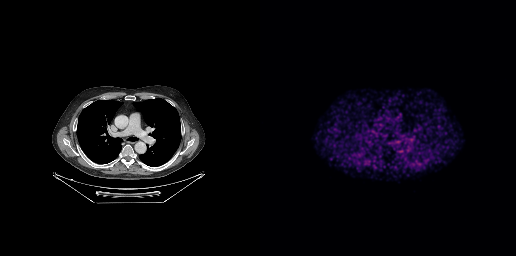
{"modality":"PSMA PET/CT","view":"axial","tracer":"68Ga","image_size":[516,256],"boxes_on":"pet_panel","coord_format":"x0,y0,x1,y1","psma_avid_lesions":false}